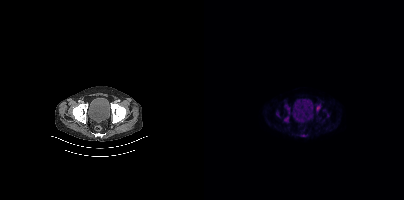
{"modality":"PSMA PET/CT","view":"axial","tracer":"[18F]PSMA-1007","image_size":[404,200],"boxes_on":"pet_panel","coord_format":"x0,y0,x1,y1","partial":true,"lesion_bboxes":[[316,104,320,112],[284,116,288,122],[285,105,289,113]],"small_foci_centers":[[277,114],[327,115]]}